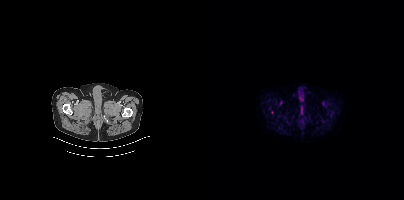
{"modality":"PSMA PET/CT","view":"axial","tracer":"[18F]PSMA-1007","image_size":[404,200],"boxes_on":"pet_panel","coord_format":"x0,y0,x1,y1","psma_avid_lesions":false}